- Two-panel axial: CT | PSMA PET, 18F-PSMA tracer
- acquired on Siemens Biograph mCT Flow 20
- slice 2 of 344
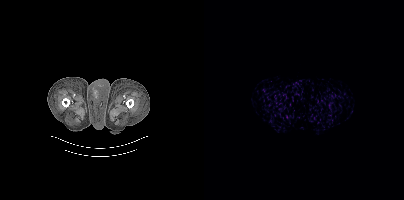
Findings: No tumor lesions annotated on this slice.